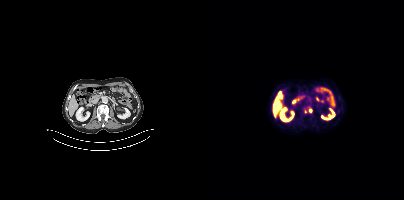
Coordinates are pixels of the whole 404×200 image, on the PET (right) panel. PSMA-avid tumor lesion bounding box (x1, y1, x2, y2): x1=309 y1=108 x2=312 y2=112. Small PSMA-avid focus (2 to 4 PET voxels across) near (center x, center y): (305, 111).